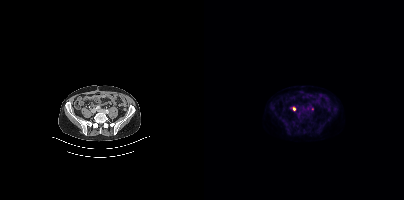
- Two-panel axial: CT | PSMA PET, 18F-PSMA tracer
- slice 129 of 427
- PET matrix 200×200, 4.1 mm in-plane voxel size
Findings: Coordinates are pixels of the whole 404×200 image, on the PET (right) panel. Small PSMA-avid foci (2 to 4 PET voxels across) near (center x, center y): (294, 108) | (312, 108).